modality: PSMA PET/CT | tracer: [18F]PSMA-1007 | view: axial
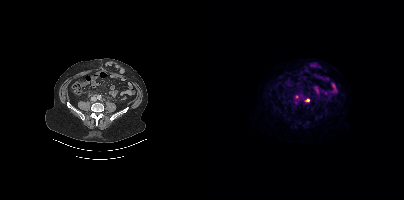
Coordinates are pixels of the whole 404×200 image, on the PET (right) panel. Small PSMA-avid focus (2 to 4 PET voxels across) near (center x, center y): (296, 102).